- Paired axial CT (left) and PSMA PET (right), 18F-PSMA tracer
- slice position z = -930 mm
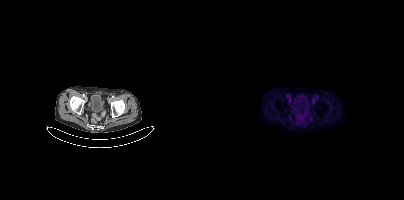
Findings: Negative for PSMA-avid disease on this slice.